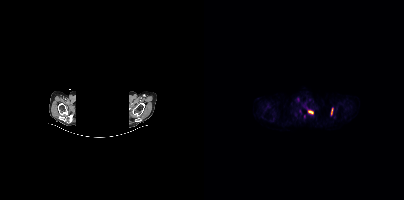
{"modality":"PSMA PET/CT","view":"axial","tracer":"[18F]PSMA-1007","image_size":[404,200],"boxes_on":"pet_panel","coord_format":"x0,y0,x1,y1","redaction":"head region blacked out before release","lesion_bboxes":[[308,110,313,113],[331,108,332,114]]}